Two-panel axial: CT | PSMA PET, [18F]PSMA-1007 tracer. Slice position z = -595 mm.
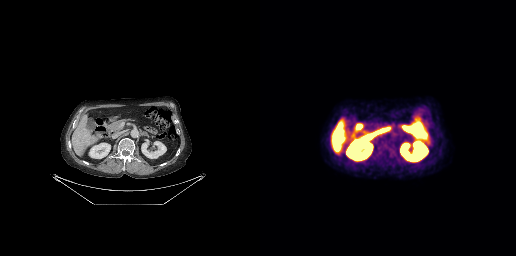
This slice has no annotated PSMA-avid lesion.